The face region was removed for patient privacy by blanking a rectangle over the head.
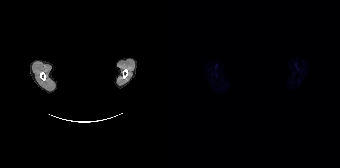
Negative for PSMA-avid disease on this slice.